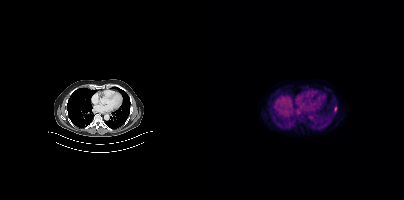
{"image_size":[404,200],"boxes_on":"pet_panel","coord_format":"x0,y0,x1,y1","lesion_bboxes":[[334,106,336,112]],"modality":"PSMA PET/CT","view":"axial","tracer":"18F"}